modality: PSMA PET/CT | tracer: [18F]PSMA-1007 | view: axial | PET matrix: 200×200
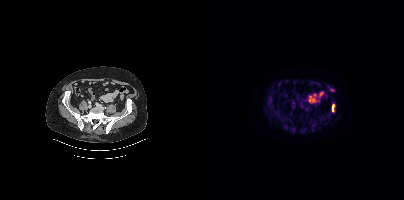
Coordinates are pixels of the whole 404×200 image, on the PET (right) panel. PSMA-avid tumor lesion bounding box (x0, y0)-(x1, y1): (332, 104)-(334, 112).